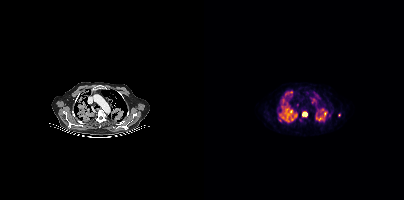
Two-panel axial: CT | PSMA PET, 18F tracer. Acquired on Siemens Biograph mCT Flow 20.
Coordinates are pixels of the whole 404×200 image, on the PET (right) panel. PSMA-avid tumor lesion bounding boxes (partial; 1 more focus not listed):
| # | x0 | y0 | x1 | y1 |
|---|---|---|---|---|
| 1 | 316 | 108 | 326 | 120 |
| 2 | 285 | 102 | 292 | 121 |
| 3 | 279 | 106 | 284 | 118 |
| 4 | 285 | 91 | 292 | 97 |
| 5 | 302 | 111 | 307 | 116 |
| 6 | 311 | 98 | 316 | 103 |
| 7 | 281 | 98 | 285 | 102 |
Small PSMA-avid foci (2 to 4 PET voxels across) near (center x, center y): (295, 115); (292, 118); (297, 104).